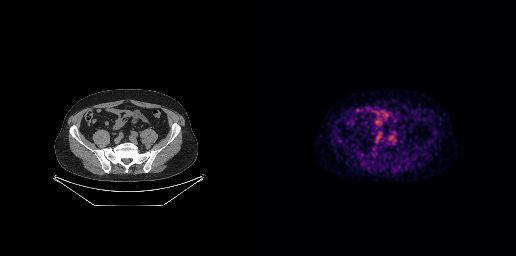
Findings: Coordinates are pixels of the whole 516×256 image, on the PET (right) panel. (showing 1 of 2 foci) Small PSMA-avid focus (2 to 4 PET voxels across) near (center x, center y): (361, 154).
Technique: Two-panel axial: CT | PSMA PET, [18F]PSMA-1007 tracer. PET matrix 256×256, 2.7 mm in-plane voxel size.